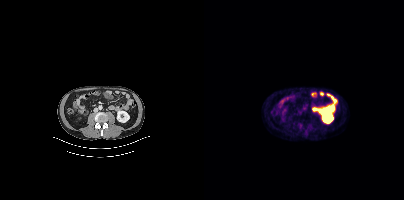
Coordinates are pixels of the whole 404×200 image, on the PET (right) panel. Small PSMA-avid foci (2 to 4 PET voxels across) near (center x, center y): (300, 113); (300, 122).